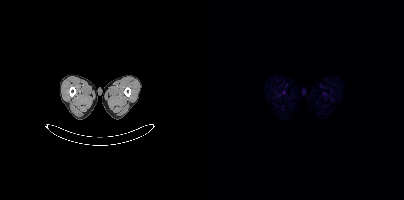
{"image_size":[404,200],"boxes_on":"pet_panel","coord_format":"x0,y0,x1,y1","psma_avid_lesions":false,"modality":"PSMA PET/CT","view":"axial","tracer":"18F"}